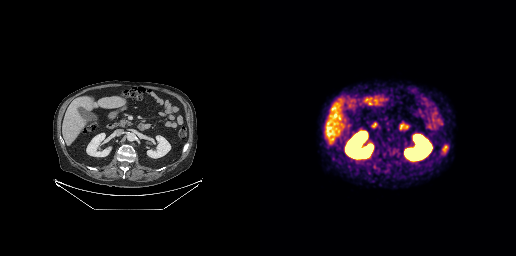
{"modality":"PSMA PET/CT","view":"axial","tracer":"[68Ga]Ga-PSMA-11","image_size":[516,256],"boxes_on":"pet_panel","coord_format":"x0,y0,x1,y1","psma_avid_lesions":false}